- Left: CT. Right: PSMA PET, same axial level, [18F]PSMA-1007 tracer
- acquired on Siemens Biograph mCT Flow 20
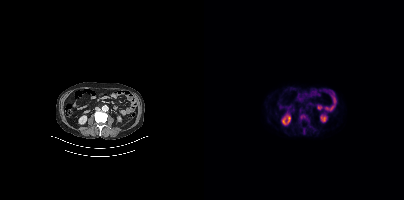
Findings: Coordinates are pixels of the whole 404×200 image, on the PET (right) panel. PSMA-avid tumor lesion bounding boxes (x0,y0,x1,y1): [300,114,307,119], [303,128,305,134].